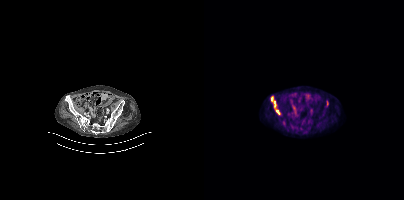
Technique: Paired axial CT (left) and PSMA PET (right), 18F-PSMA tracer. PET matrix 200×200, 4.1 mm in-plane voxel size.
Findings: Coordinates are pixels of the whole 404×200 image, on the PET (right) panel. PSMA-avid tumor lesion bounding box (x0, y0)-(x1, y1): (271, 98)-(275, 107). Small PSMA-avid foci (2 to 4 PET voxels across) near (center x, center y): (301, 128); (276, 111).